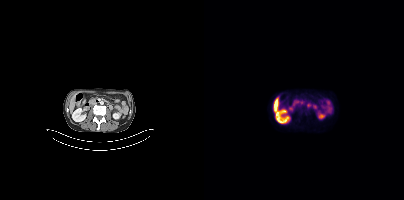
- Paired axial CT (left) and PSMA PET (right), 18F-PSMA tracer
- acquired on Siemens Biograph mCT Flow 20
- slice 163 of 423
- PET matrix 200×200, 4.1 mm in-plane voxel size
Findings: Coordinates are pixels of the whole 404×200 image, on the PET (right) panel. (showing 1 of 2 foci) PSMA-avid tumor lesion bounding box (x1, y1, x2, y2): x1=307 y1=103 x2=310 y2=107.